Technique: Two-panel axial: CT | PSMA PET, [18F]PSMA-1007 tracer.
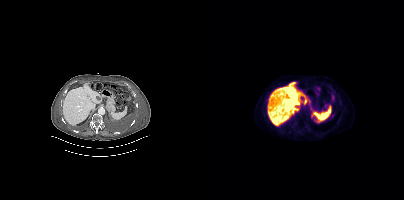
Findings: Coordinates are pixels of the whole 404×200 image, on the PET (right) panel. (showing 2 of 3 foci) PSMA-avid tumor lesion bounding box (x1, y1, x2, y2): x1=305 y1=99 x2=307 y2=104. Small PSMA-avid focus (2 to 4 PET voxels across) near (center x, center y): (330, 87).